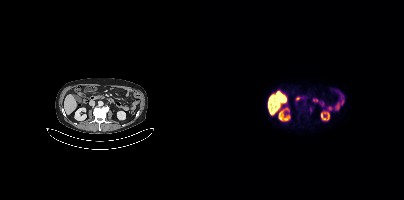
Paired axial CT (left) and PSMA PET (right), [18F]PSMA-1007 tracer. Slice 181 of 431. Only PSMA-avid lesion pieces thinner than 2 PET voxels on this slice (not listed).